modality: PSMA PET/CT | tracer: 68Ga-PSMA | view: axial
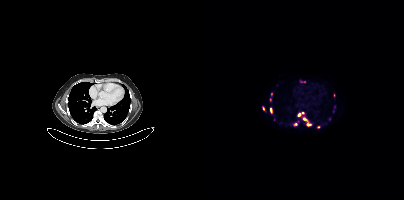
Coordinates are pixels of the whole 404×200 image, on the PET (right) panel. (showing 13 of 15 foci) PSMA-avid tumor lesion bounding boxes (x0,y0,x1,y1): [302,117,309,125]; [297,112,303,116]; [328,117,331,121]; [270,108,271,112]; [301,81,305,82]. Small PSMA-avid foci (2 to 4 PET voxels across) near (center x, center y): (295, 124); (274, 119); (271, 94); (263, 108); (318, 127); (334, 95); (334, 106); (270, 99).